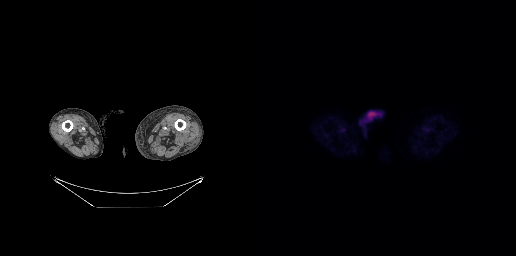
No PSMA-avid tumor lesions on this slice.